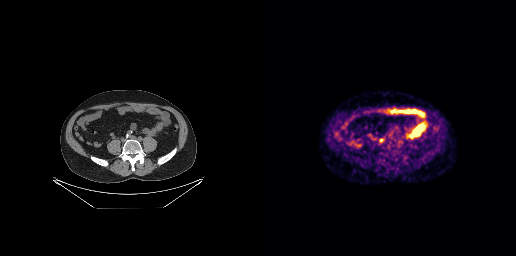
{"modality":"PSMA PET/CT","view":"axial","tracer":"68Ga","image_size":[516,256],"boxes_on":"pet_panel","coord_format":"x0,y0,x1,y1","lesion_bboxes":[],"small_foci_centers":[[380,139]]}